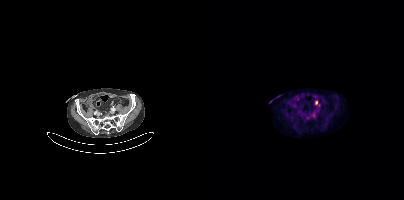
Findings: Coordinates are pixels of the whole 404×200 image, on the PET (right) panel. (showing 2 of 4 foci) Small PSMA-avid foci (2 to 4 PET voxels across) near (center x, center y): (316, 102); (313, 114).
Technique: Two-panel axial: CT | PSMA PET, 18F tracer.